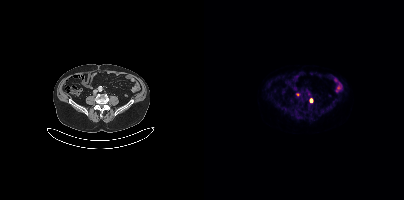
Coordinates are pixels of the whole 404×200 image, on the PET (right) panel. Small PSMA-avid focus (2 to 4 PET voxels across) near (center x, center y): (311, 100).